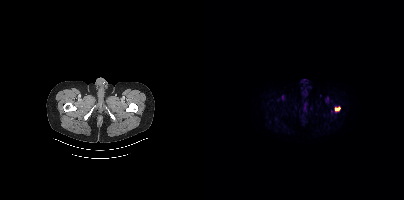
{"image_size":[404,200],"boxes_on":"pet_panel","coord_format":"x0,y0,x1,y1","partial":true,"lesion_bboxes":[[334,106,340,112]],"modality":"PSMA PET/CT","view":"axial","tracer":"18F"}